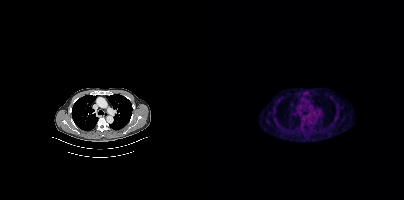
modality: PSMA PET/CT | tracer: [18F]PSMA-1007 | view: axial
This slice has no annotated PSMA-avid lesion.